deidentification: head region blacked out before release | modality: PSMA PET/CT | tracer: [68Ga]Ga-PSMA-11 | view: axial
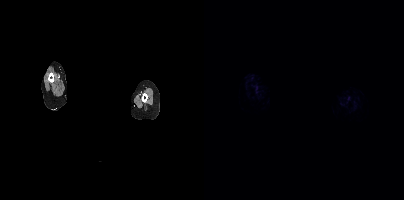
No PSMA-avid tumor lesions on this slice.